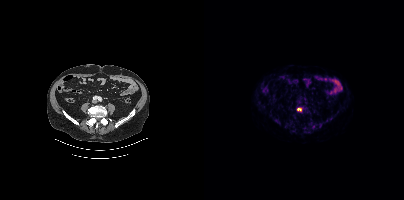
Coordinates are pixels of the whole 404×200 image, on the PET (right) panel. PSMA-avid tumor lesion bounding box (x1, y1, x2, y2): x1=297 y1=107 x2=301 y2=111.